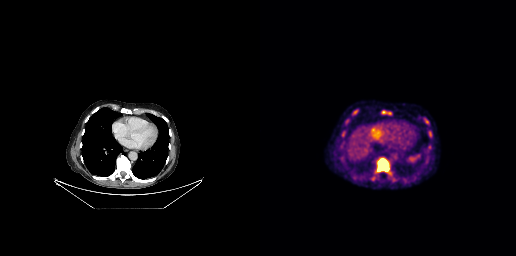
Two-panel axial: CT | PSMA PET, [18F]PSMA-1007 tracer. Acquired on GE Discovery 690. Slice 166 of 263. PET matrix 256×256, 2.7 mm in-plane voxel size.
Coordinates are pixels of the whole 516×256 image, on the PET (right) panel. PSMA-avid tumor lesion bounding boxes:
| # | x0 | y0 | x1 | y1 |
|---|---|---|---|---|
| 1 | 377 | 158 | 389 | 171 |
| 2 | 382 | 110 | 391 | 114 |
| 3 | 352 | 110 | 358 | 115 |
| 4 | 424 | 118 | 428 | 123 |
| 5 | 345 | 119 | 349 | 124 |
| 6 | 429 | 131 | 431 | 136 |
| 7 | 342 | 132 | 344 | 136 |